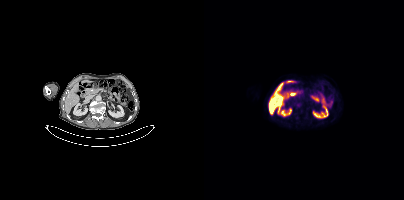
Negative for PSMA-avid disease on this slice. Paired axial CT (left) and PSMA PET (right), 18F-PSMA tracer.